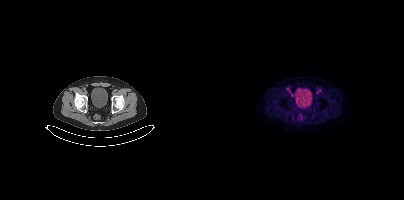
{"modality":"PSMA PET/CT","view":"axial","tracer":"[18F]PSMA-1007","image_size":[404,200],"boxes_on":"pet_panel","coord_format":"x0,y0,x1,y1","lesion_bboxes":[],"small_foci_centers":[[292,94]]}